Technique: Two-panel axial: CT | PSMA PET, 18F-PSMA tracer. acquired on Siemens Biograph mCT Flow 20. PET matrix 200×200, 4.1 mm in-plane voxel size.
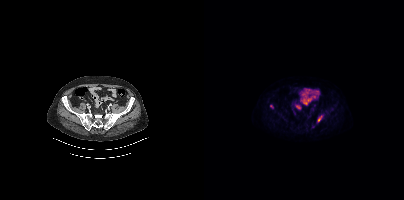
Findings: Coordinates are pixels of the whole 404×200 image, on the PET (right) panel. PSMA-avid tumor lesion bounding box (x1, y1, x2, y2): x1=318 y1=116 x2=321 y2=121. Small PSMA-avid focus (2 to 4 PET voxels across) near (center x, center y): (271, 106).